Technique: Paired axial CT (left) and PSMA PET (right), 18F-PSMA tracer. PET matrix 256×256, 2.7 mm in-plane voxel size.
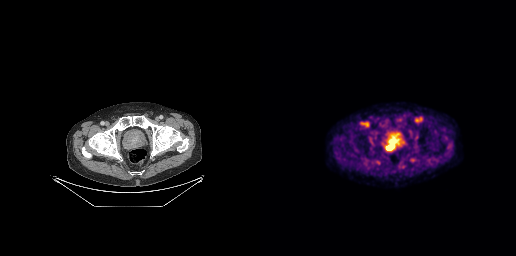
Findings: Coordinates are pixels of the whole 516×256 image, on the PET (right) panel. PSMA-avid tumor lesion bounding box (x0, y0)-(x1, y1): (386, 145)-(393, 149). Small PSMA-avid focus (2 to 4 PET voxels across) near (center x, center y): (392, 141).